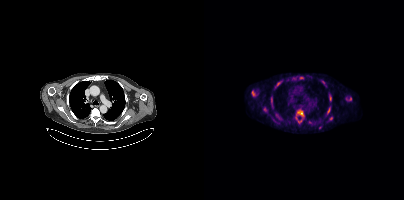
{"modality":"PSMA PET/CT","view":"axial","tracer":"18F-PSMA","image_size":[404,200],"boxes_on":"pet_panel","coord_format":"x0,y0,x1,y1","partial":true,"lesion_bboxes":[[296,110,303,116],[327,108,330,114],[275,83,278,87],[330,96,331,100]],"small_foci_centers":[[331,118],[301,77],[271,97],[271,103],[299,121],[252,93],[346,98]]}